- Two-panel axial: CT | PSMA PET, 18F-PSMA tracer
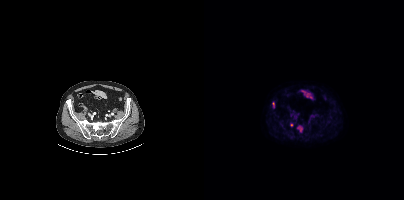
Findings: Coordinates are pixels of the whole 404×200 image, on the PET (right) panel. PSMA-avid tumor lesion bounding box (x0,y0,x1,y1): [298,126,302,131]. Small PSMA-avid foci (2 to 4 PET voxels across) near (center x, center y): (291, 124), (273, 103).